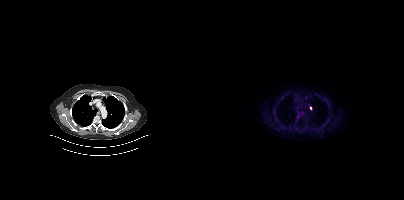
- Paired axial CT (left) and PSMA PET (right), [18F]PSMA-1007 tracer
Findings: Coordinates are pixels of the whole 404×200 image, on the PET (right) panel. Small PSMA-avid focus (2 to 4 PET voxels across) near (center x, center y): (310, 108).